Left: CT. Right: PSMA PET, same axial level, 18F-PSMA tracer. Acquired on Siemens Biograph mCT Flow 20.
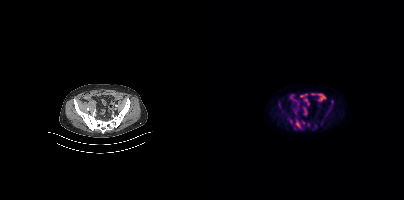
Coordinates are pixels of the whole 404×200 image, on the PET (right) panel. PSMA-avid tumor lesion bounding boxes:
| # | x0 | y0 | x1 | y1 |
|---|---|---|---|---|
| 1 | 295 | 119 | 301 | 128 |
| 2 | 331 | 100 | 333 | 104 |
| 3 | 279 | 103 | 280 | 107 |
Small PSMA-avid foci (2 to 4 PET voxels across) near (center x, center y): (290, 119); (308, 124); (303, 122).